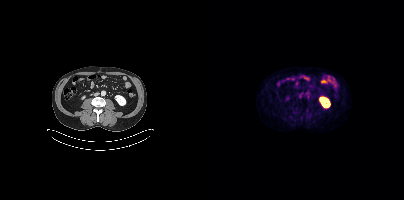
Coordinates are pixels of the whole 404×200 image, on the PET (right) panel. Small PSMA-avid focus (2 to 4 PET voxels across) near (center x, center y): (301, 93).